Paired axial CT (left) and PSMA PET (right), 18F-PSMA tracer. The face region was removed for patient privacy by blanking a rectangle over the head.
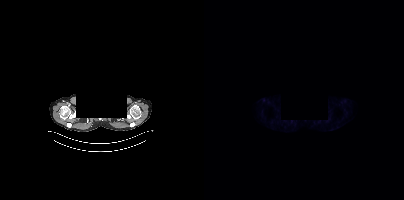
This slice has no annotated PSMA-avid lesion.